Face de-identified by blanking a block of the head. Left: CT. Right: PSMA PET, same axial level, [18F]PSMA-1007 tracer. Acquired on Siemens Biograph mCT Flow 20. PET matrix 200×200, 4.1 mm in-plane voxel size.
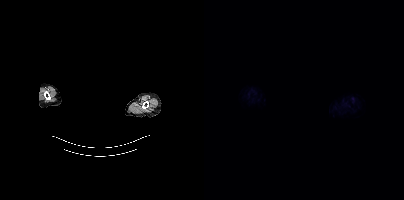
This slice has no annotated PSMA-avid lesion.